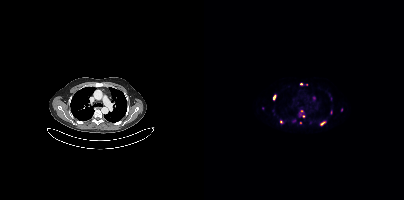
Paired axial CT (left) and PSMA PET (right), [68Ga]Ga-PSMA-11 tracer. PET matrix 200×200, 4.1 mm in-plane voxel size. Coordinates are pixels of the whole 404×200 image, on the PET (right) panel. (showing 9 of 14 foci) PSMA-avid tumor lesion bounding boxes (x0,y0,x1,y1): [320,121,325,125], [299,111,302,116], [280,119,282,123], [273,95,275,99]. Small PSMA-avid foci (2 to 4 PET voxels across) near (center x, center y): (301, 83), (341, 110), (313, 97), (300, 122), (306, 84).